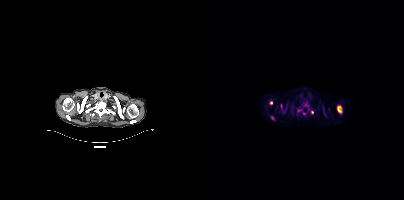
- Paired axial CT (left) and PSMA PET (right), 18F-PSMA tracer
Findings: Coordinates are pixels of the whole 404×200 image, on the PET (right) panel. (showing 6 of 8 foci) PSMA-avid tumor lesion bounding boxes (x0,y0,x1,y1): [337,105,342,113] [304,104,308,106]. Small PSMA-avid foci (2 to 4 PET voxels across) near (center x, center y): (270, 102) (312, 112) (272, 117) (303, 113).